Two-panel axial: CT | PSMA PET, 18F tracer. Acquired on Siemens Biograph mCT Flow 20. Slice 248 of 429. PET matrix 200×200, 4.1 mm in-plane voxel size.
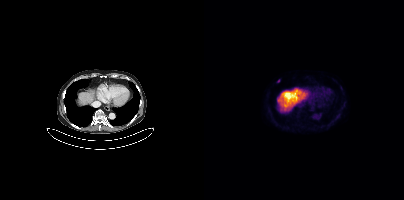
Coordinates are pixels of the whole 404×200 image, on the PET (right) panel. Small PSMA-avid focus (2 to 4 PET voxels across) near (center x, center y): (278, 80).